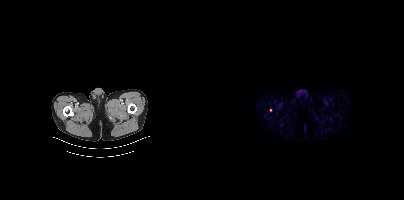
{"image_size":[404,200],"boxes_on":"pet_panel","coord_format":"x0,y0,x1,y1","lesion_bboxes":[],"small_foci_centers":[[270,109]],"modality":"PSMA PET/CT","view":"axial","tracer":"[68Ga]Ga-PSMA-11"}